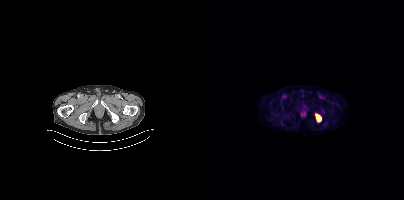
{"modality":"PSMA PET/CT","view":"axial","tracer":"[18F]PSMA-1007","image_size":[404,200],"boxes_on":"pet_panel","coord_format":"x0,y0,x1,y1","lesion_bboxes":[[315,114,321,121]]}